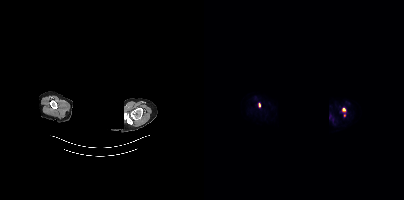
Coordinates are pixels of the whole 404×200 image, on the PET (right) panel. PSMA-avid tumor lesion bounding box (x0, y0)-(x1, y1): (258, 103)-(260, 107). Small PSMA-avid foci (2 to 4 PET voxels across) near (center x, center y): (343, 109) / (344, 115). Left: CT. Right: PSMA PET, same axial level, [18F]PSMA-1007 tracer. Slice position z = -971 mm. PET matrix 200×200, 4.1 mm in-plane voxel size. Head region blanked for anonymization (face removed).